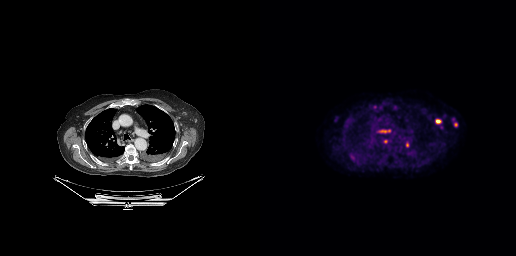
Coordinates are pixels of the whole 516×256 image, on the PET (right) panel. (showing 12 of 13 foci) PSMA-avid tumor lesion bounding boxes (x1, y1, x2, y2): x1=377 y1=129 x2=391 y2=133; x1=435 y1=118 x2=441 y2=124; x1=349 y1=155 x2=354 y2=160; x1=451 y1=117 x2=455 y2=121; x1=453 y1=123 x2=457 y2=127; x1=383 y1=139 x2=387 y2=143; x1=406 y1=142 x2=408 y2=147. Small PSMA-avid foci (2 to 4 PET voxels across) near (center x, center y): (374, 106); (395, 106); (348, 118); (358, 162); (335, 119).